- Left: CT. Right: PSMA PET, same axial level, [18F]PSMA-1007 tracer
- acquired on Siemens Biograph mCT Flow 20
- slice position z = -1236 mm
- PET matrix 200×200, 4.1 mm in-plane voxel size
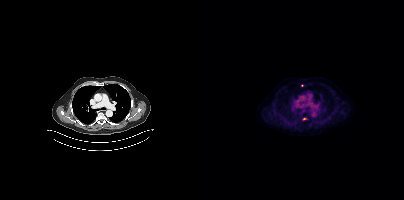
Findings: Coordinates are pixels of the whole 404×200 image, on the PET (right) panel. Small PSMA-avid focus (2 to 4 PET voxels across) near (center x, center y): (302, 85).